Technique: Two-panel axial: CT | PSMA PET, 18F-PSMA tracer. slice 81 of 415.
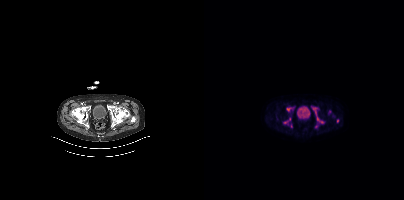
Findings: Coordinates are pixels of the whole 404×200 image, on the PET (right) panel. PSMA-avid tumor lesion bounding boxes (x0,y0,x1,y1): [311,106,323,123]; [283,117,290,124]; [286,107,294,111]; [328,110,331,114]. Small PSMA-avid foci (2 to 4 PET voxels across) near (center x, center y): (337, 120); (291, 125); (316, 126).